Technique: Left: CT. Right: PSMA PET, same axial level, 68Ga-PSMA tracer. acquired on Siemens Biograph mCT Flow 20. slice position z = -521 mm.
Note: Privacy masking over the head, with the pixels inside a rectangle set to black.
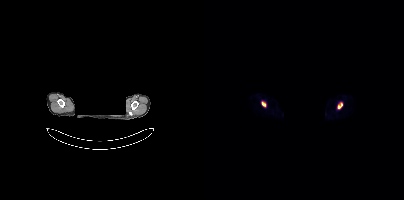
Findings: Coordinates are pixels of the whole 404×200 image, on the PET (right) panel. PSMA-avid tumor lesion bounding boxes (x0,y0,x1,y1): [338,103,342,108] [262,102,265,106].